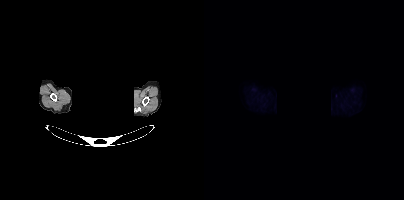
Findings: Negative for PSMA-avid disease on this slice.
- facial anatomy redacted by setting a rectangular region of the head to black
- Two-panel axial: CT | PSMA PET, [18F]PSMA-1007 tracer
- slice 372 of 421